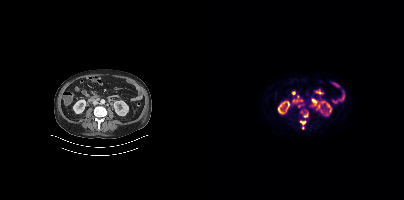
{"modality":"PSMA PET/CT","view":"axial","tracer":"18F-PSMA","image_size":[404,200],"boxes_on":"pet_panel","coord_format":"x0,y0,x1,y1","lesion_bboxes":[[300,121,305,124]],"small_foci_centers":[[313,100],[305,116],[302,128]]}